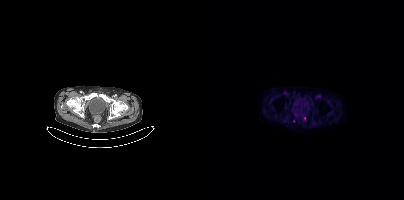
Coordinates are pixels of the whole 404×200 image, on the PET (right) panel. (showing 1 of 3 foci) Small PSMA-avid focus (2 to 4 PET voxels across) near (center x, center y): (295, 113). Left: CT. Right: PSMA PET, same axial level, [18F]PSMA-1007 tracer. Acquired on Siemens Biograph mCT Flow 20. PET matrix 200×200, 4.1 mm in-plane voxel size.